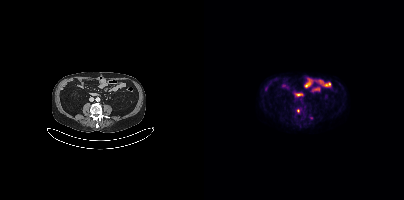
Left: CT. Right: PSMA PET, same axial level, 18F-PSMA tracer. Acquired on Siemens Biograph mCT Flow 20. Coordinates are pixels of the whole 404×200 image, on the PET (right) panel. (showing 1 of 2 foci) Small PSMA-avid focus (2 to 4 PET voxels across) near (center x, center y): (311, 118).